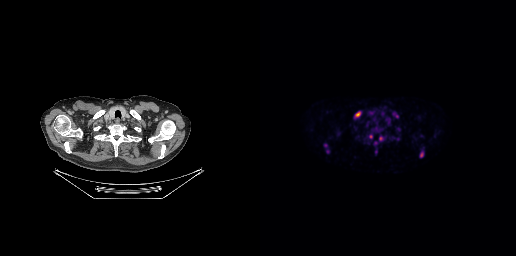
Coordinates are pixels of the whole 516×256 image, on the PET (right) panel. (showing 8 of 9 foci) PSMA-avid tumor lesion bounding boxes (x0,y0,x1,y1): [354,111,361,117], [419,150,424,157], [393,112,398,117], [386,119,389,123]. Small PSMA-avid foci (2 to 4 PET voxels across) near (center x, center y): (370, 136), (380, 138), (382, 113), (398, 128).